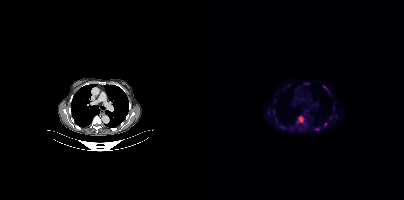
Coordinates are pixels of the whole 404×200 image, on the PET (right) panel. (showing 8 of 9 foci) PSMA-avid tumor lesion bounding boxes (x0, y0)-(x1, y1): (297, 116)-(304, 123) / (323, 85)-(327, 90) / (315, 128)-(319, 129). Small PSMA-avid foci (2 to 4 PET voxels across) near (center x, center y): (274, 111) / (268, 112) / (325, 124) / (329, 93) / (282, 127).